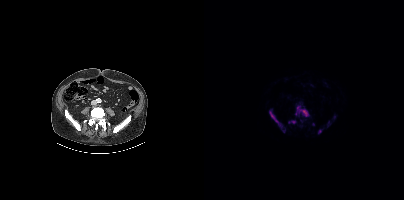
Left: CT. Right: PSMA PET, same axial level, 18F-PSMA tracer. Acquired on Siemens Biograph mCT Flow 20. PET matrix 200×200, 4.1 mm in-plane voxel size.
Coordinates are pixels of the whole 404×200 image, on the PET (right) panel. PSMA-avid tumor lesion bounding boxes (partial; 2 more foci not listed):
| # | x0 | y0 | x1 | y1 |
|---|---|---|---|---|
| 1 | 295 | 106 | 308 | 116 |
| 2 | 270 | 111 | 282 | 129 |
| 3 | 291 | 121 | 295 | 123 |
Small PSMA-avid focus (2 to 4 PET voxels across) near (center x, center y): (319, 131).